modality: PSMA PET/CT | tracer: 18F | view: axial
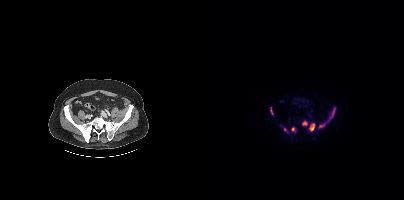
Coordinates are pixels of the whole 404×200 image, on the PET (right) panel. PSMA-avid tumor lesion bounding boxes (x0,y0,x1,y1): [309,123,314,131]; [330,108,335,118]; [302,121,307,125]; [291,127,295,131]; [319,123,325,127]; [270,107,273,114]. Small PSMA-avid focus (2 to 4 PET voxels across) near (center x, center y): (285, 129).